Technique: Left: CT. Right: PSMA PET, same axial level, 68Ga tracer. PET matrix 168×168, 4.1 mm in-plane voxel size.
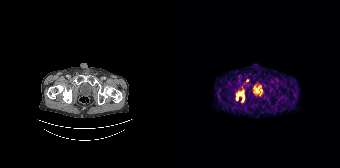
Findings: Coordinates are pixels of the whole 340×168 image, on the PET (right) panel. (showing 3 of 5 foci) Small PSMA-avid foci (2 to 4 PET voxels across) near (center x, center y): (247, 80); (240, 93); (236, 98).